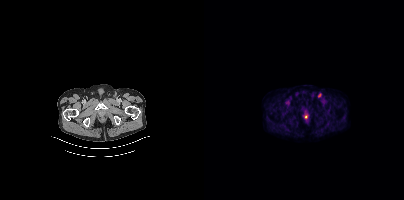
{"modality":"PSMA PET/CT","view":"axial","tracer":"18F-PSMA","image_size":[404,200],"boxes_on":"pet_panel","coord_format":"x0,y0,x1,y1","lesion_bboxes":[[318,93,321,97]],"small_foci_centers":[[306,116]]}